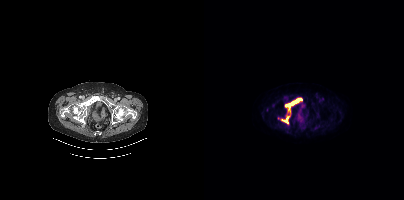
- Two-panel axial: CT | PSMA PET, 18F tracer
- acquired on Siemens Biograph mCT Flow 20
- slice 76 of 401
- PET matrix 200×200, 4.1 mm in-plane voxel size
Findings: Coordinates are pixels of the whole 404×200 image, on the PET (right) panel. (showing 2 of 3 foci) PSMA-avid tumor lesion bounding boxes (x0, y0)-(x1, y1): (285, 98)-(301, 108) / (282, 117)-(288, 123).